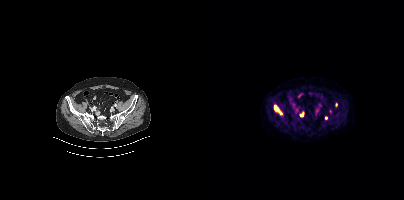
{"modality":"PSMA PET/CT","view":"axial","tracer":"18F-PSMA","image_size":[404,200],"boxes_on":"pet_panel","coord_format":"x0,y0,x1,y1","partial":true,"lesion_bboxes":[[274,105,278,110],[300,112,303,116]],"small_foci_centers":[[326,118],[280,112]]}